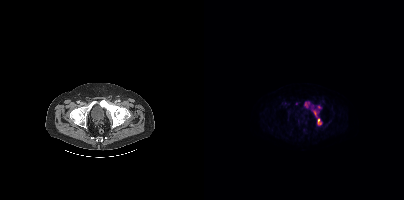
Coordinates are pixels of the whole 404×200 image, on the PET (right) panel. PSMA-avid tumor lesion bounding boxes (partial; 1 more focus not listed):
| # | x0 | y0 | x1 | y1 |
|---|---|---|---|---|
| 1 | 317 | 118 | 321 | 125 |
| 2 | 313 | 110 | 316 | 116 |
| 3 | 305 | 102 | 308 | 107 |
Small PSMA-avid focus (2 to 4 PET voxels across) near (center x, center y): (319, 107).
Left: CT. Right: PSMA PET, same axial level, 18F tracer. Slice 59 of 417. PET matrix 200×200, 4.1 mm in-plane voxel size.